- Left: CT. Right: PSMA PET, same axial level, 18F-PSMA tracer
- PET matrix 200×200, 4.1 mm in-plane voxel size
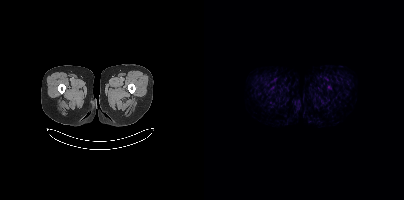
Findings: No PSMA-avid tumor lesions on this slice.